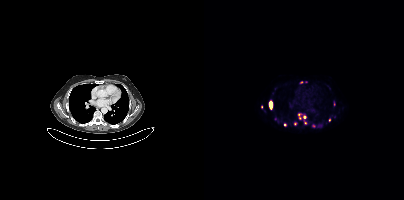
Findings: Coordinates are pixels of the whole 404×200 image, on the PET (right) panel. (showing 10 of 13 foci) PSMA-avid tumor lesion bounding boxes (x0, y0)-(x1, y1): (298, 113)-(305, 119); (269, 102)-(272, 109). Small PSMA-avid foci (2 to 4 PET voxels across) near (center x, center y): (305, 123); (301, 82); (334, 103); (329, 120); (295, 123); (285, 124); (261, 106); (313, 125).
Technique: Left: CT. Right: PSMA PET, same axial level, 68Ga tracer.